Technique: Left: CT. Right: PSMA PET, same axial level, 68Ga-PSMA tracer. PET matrix 256×256, 2.7 mm in-plane voxel size.
Note: Head region blanked for anonymization (face removed).
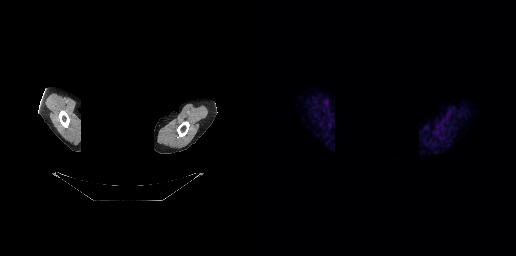
Findings: No tumor lesions annotated on this slice.